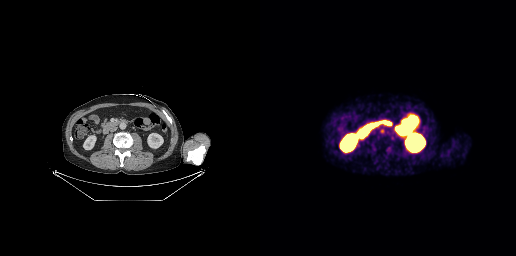
Findings: Coordinates are pixels of the whole 516×256 image, on the PET (right) panel. Small PSMA-avid focus (2 to 4 PET voxels across) near (center x, center y): (382, 130).
Technique: Two-panel axial: CT | PSMA PET, 68Ga-PSMA tracer. acquired on GE Discovery 690. slice 126 of 263. PET matrix 256×256, 2.7 mm in-plane voxel size.